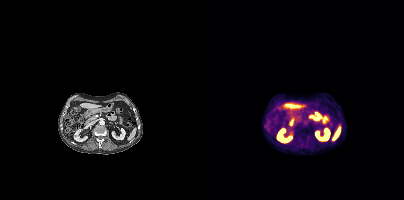
{"modality":"PSMA PET/CT","view":"axial","tracer":"18F-PSMA","image_size":[404,200],"boxes_on":"pet_panel","coord_format":"x0,y0,x1,y1","psma_avid_lesions":false}